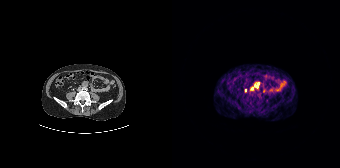
Coordinates are pixels of the whole 340×168 image, on the PET (right) panel. PSMA-avid tumor lesion bounding boxes:
| # | x0 | y0 | x1 | y1 |
|---|---|---|---|---|
| 1 | 250 | 82 | 259 | 90 |
Small PSMA-avid focus (2 to 4 PET voxels across) near (center x, center y): (245, 90).
Two-panel axial: CT | PSMA PET, 68Ga-PSMA tracer.